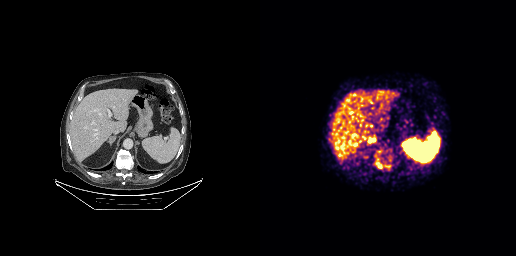
modality: PSMA PET/CT | tracer: 68Ga | view: axial | PET matrix: 256×256
Coordinates are pixels of the whole 516×256 image, on the PET (right) panel. PSMA-avid tumor lesion bounding boxes (x0, y0)-(x1, y1): (375, 158)-(382, 168) | (385, 165)-(390, 167).